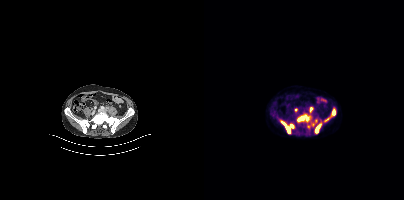
Coordinates are pixels of the whole 404×200 image, on the PET (right) panel. PSMA-avid tumor lesion bounding boxes (partial; 2 more foci not listed):
| # | x0 | y0 | x1 | y1 |
|---|---|---|---|---|
| 1 | 281 | 121 | 294 | 133 |
| 2 | 297 | 114 | 309 | 121 |
| 3 | 315 | 123 | 321 | 133 |
| 4 | 332 | 109 | 335 | 115 |
Small PSMA-avid foci (2 to 4 PET voxels across) near (center x, center y): (311, 109); (296, 109).
Left: CT. Right: PSMA PET, same axial level, 18F tracer. Slice position z = -854 mm.